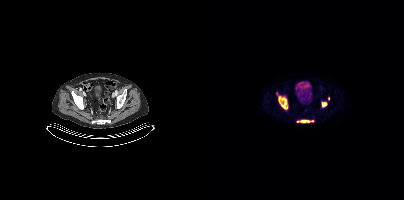
Coordinates are pixels of the whole 404×200 image, on the PET (right) panel. (showing 4 of 6 foci) PSMA-avid tumor lesion bounding boxes (x1, y1, x2, y2): x1=279 y1=96 x2=287 y2=109 | x1=300 y1=120 x2=309 y2=122 | x1=322 y1=102 x2=326 y2=106. Small PSMA-avid focus (2 to 4 PET voxels across) near (center x, center y): (297, 121). Two-panel axial: CT | PSMA PET, 18F tracer.